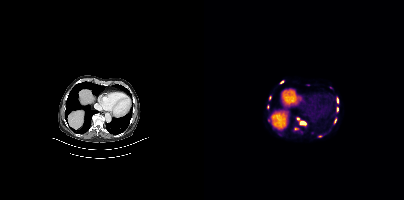
Coordinates are pixels of the whole 404×200 image, on the PET (right) panel. (showing 9 of 12 foci) PSMA-avid tumor lesion bounding boxes (x0,y0,x1,y1): [299,121,305,125]; [294,127,298,130]; [268,118,270,122]; [337,98,338,102]; [337,107,338,111]; [334,119,336,123]. Small PSMA-avid foci (2 to 4 PET voxels across) near (center x, center y): (308, 84); (282, 81); (297, 118). Two-panel axial: CT | PSMA PET, 68Ga tracer. Slice position z = -1192 mm. PET matrix 200×200, 4.1 mm in-plane voxel size.